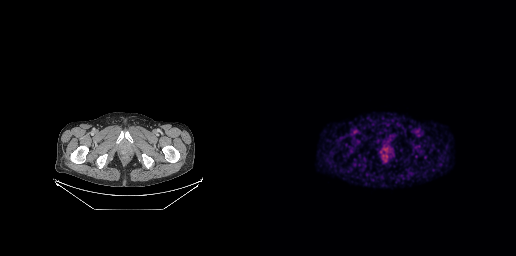
Coordinates are pixels of the whole 516×256 image, on the PET (right) panel. (showing 1 of 2 foci) PSMA-avid tumor lesion bounding box (x0,y0,x1,y1): [383,147,387,151].